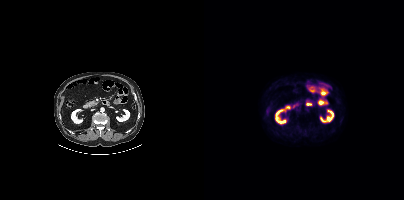
{"modality":"PSMA PET/CT","view":"axial","tracer":"18F","image_size":[404,200],"boxes_on":"pet_panel","coord_format":"x0,y0,x1,y1","psma_avid_lesions":false}